Left: CT. Right: PSMA PET, same axial level, 18F-PSMA tracer. Slice position z = -8 mm.
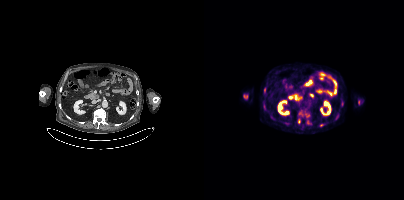
Coordinates are pixels of the whole 404×200 image, on the PET (right) panel. PSMA-avid tumor lesion bounding boxes (partial; 1 more focus not listed):
| # | x0 | y0 | x1 | y1 |
|---|---|---|---|---|
| 1 | 264 | 88 | 265 | 92 |
Small PSMA-avid foci (2 to 4 PET voxels across) near (center x, center y): (321, 125); (342, 102); (298, 121).